- Paired axial CT (left) and PSMA PET (right), [18F]PSMA-1007 tracer
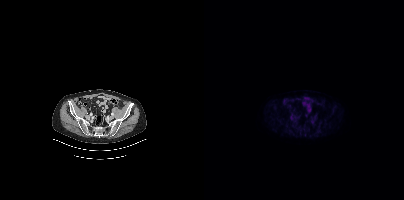
Findings: No tumor lesions annotated on this slice.